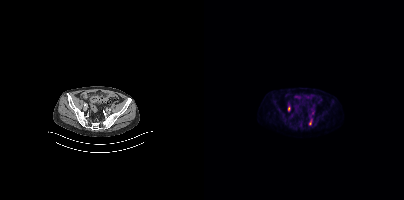
{"modality":"PSMA PET/CT","view":"axial","tracer":"[18F]PSMA-1007","image_size":[404,200],"boxes_on":"pet_panel","coord_format":"x0,y0,x1,y1","lesion_bboxes":[[309,120,311,124]]}